Left: CT. Right: PSMA PET, same axial level, 18F tracer. PET matrix 168×168, 4.1 mm in-plane voxel size.
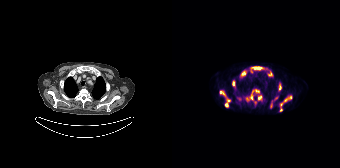
Coordinates are pixels of the whole 340×168 image, on the PET (right) panel. PSMA-avid tumor lesion bounding boxes (partial; 1 more focus not listed):
| # | x0 | y0 | x1 | y1 |
|---|---|---|---|---|
| 1 | 246 | 89 | 259 | 101 |
| 2 | 220 | 90 | 230 | 107 |
| 3 | 279 | 95 | 292 | 111 |
| 4 | 250 | 66 | 264 | 72 |
| 5 | 240 | 70 | 246 | 77 |
| 6 | 232 | 80 | 235 | 87 |
| 7 | 258 | 95 | 262 | 100 |
| 8 | 278 | 83 | 281 | 90 |
| 9 | 268 | 71 | 271 | 76 |
| 10 | 270 | 103 | 272 | 108 |
Small PSMA-avid foci (2 to 4 PET voxels across) near (center x, center y): (276, 98); (255, 102).